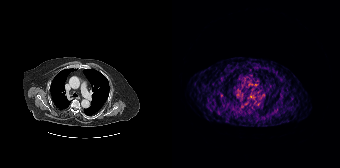
Technique: Left: CT. Right: PSMA PET, same axial level, [68Ga]Ga-PSMA-11 tracer. acquired on Siemens Biograph 64-4R TruePoint. PET matrix 168×168, 4.1 mm in-plane voxel size.
Findings: This slice has no annotated PSMA-avid lesion.